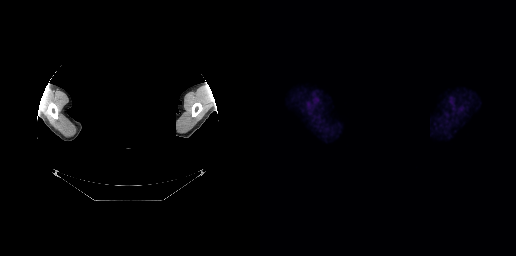
No PSMA-avid tumor lesions on this slice.
deidentification: face masked with black rectangle | modality: PSMA PET/CT | tracer: 18F-PSMA | view: axial